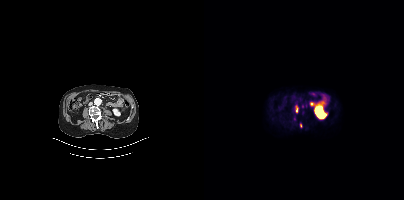
{"modality":"PSMA PET/CT","view":"axial","tracer":"68Ga","image_size":[404,200],"boxes_on":"pet_panel","coord_format":"x0,y0,x1,y1","lesion_bboxes":[[296,106,298,112],[300,123,302,127]],"small_foci_centers":[[302,106]]}